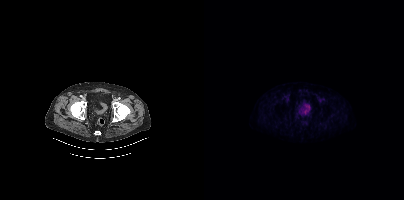
modality: PSMA PET/CT | tracer: 18F | view: axial | PET matrix: 200×200
No tumor lesions annotated on this slice.